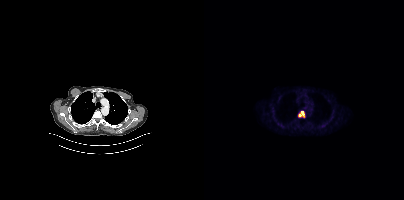
{"modality":"PSMA PET/CT","view":"axial","tracer":"[18F]PSMA-1007","image_size":[404,200],"boxes_on":"pet_panel","coord_format":"x0,y0,x1,y1","lesion_bboxes":[[298,111,304,117]]}